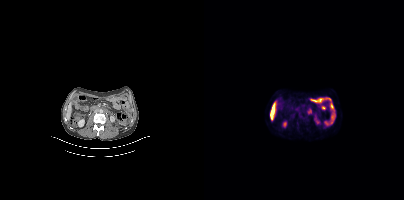
Coordinates are pixels of the whole 404×200 image, on the PET (right) panel. PSMA-avid tumor lesion bounding boxes:
| # | x0 | y0 | x1 | y1 |
|---|---|---|---|---|
| 1 | 307 | 108 | 311 | 114 |
Small PSMA-avid foci (2 to 4 PET voxels across) near (center x, center y): (316, 122); (297, 123).
Two-panel axial: CT | PSMA PET, 18F-PSMA tracer. Slice position z = -1342 mm. PET matrix 200×200, 4.1 mm in-plane voxel size.